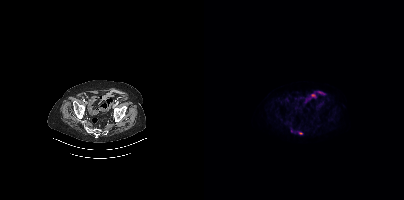
{"modality":"PSMA PET/CT","view":"axial","tracer":"[18F]PSMA-1007","image_size":[404,200],"boxes_on":"pet_panel","coord_format":"x0,y0,x1,y1","lesion_bboxes":[[299,132,303,134]],"small_foci_centers":[[291,130]]}